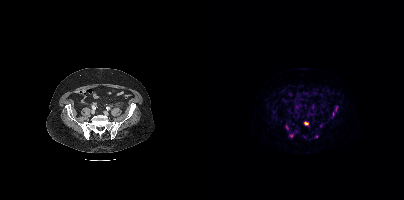
Coordinates are pixels of the whole 404×200 image, on the PET (right) panel. (showing 4 of 5 foci) PSMA-avid tumor lesion bounding boxes (x0,y0,x1,y1): [304,122,308,125]; [335,106,337,110]. Small PSMA-avid foci (2 to 4 PET voxels across) near (center x, center y): (333, 113); (291, 135).
modality: PSMA PET/CT | tracer: [68Ga]Ga-PSMA-11 | view: axial